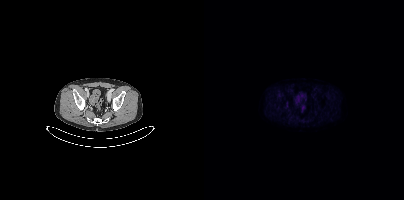
{"modality":"PSMA PET/CT","view":"axial","tracer":"18F","image_size":[404,200],"boxes_on":"pet_panel","coord_format":"x0,y0,x1,y1","psma_avid_lesions":false}